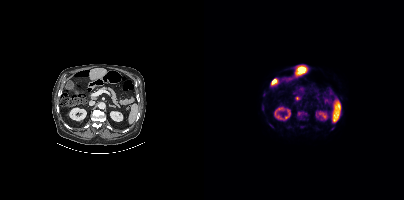
{"modality":"PSMA PET/CT","view":"axial","tracer":"18F","image_size":[404,200],"boxes_on":"pet_panel","coord_format":"x0,y0,x1,y1","lesion_bboxes":[[297,111,307,119]],"small_foci_centers":[[297,98],[302,126]]}